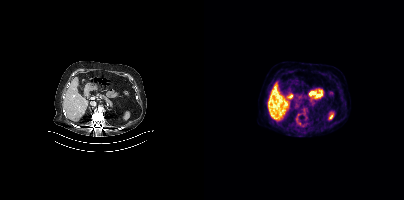
modality: PSMA PET/CT | tracer: 18F | view: axial | PET matrix: 200×200
Only PSMA-avid lesion pieces thinner than 2 PET voxels on this slice (not listed).